modality: PSMA PET/CT | tracer: [18F]PSMA-1007 | view: axial
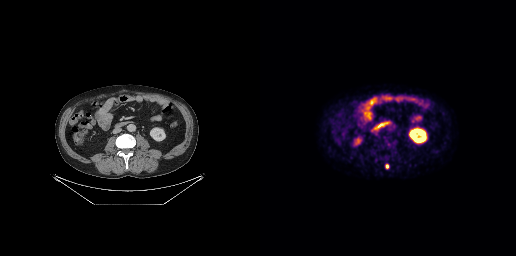
Coordinates are pixels of the whole 516×256 image, on the PET (right) panel. PSMA-avid tumor lesion bounding box (x0,y0,x1,y1): [385,164,388,168].